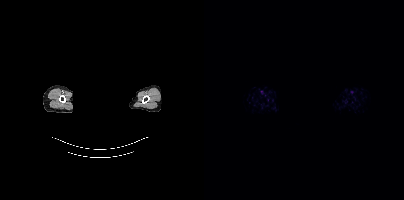
deidentification: head region blanked (face removed) | modality: PSMA PET/CT | tracer: 68Ga | view: axial
Negative for PSMA-avid disease on this slice.